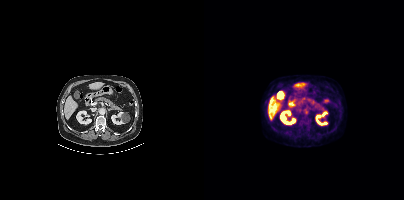
Paired axial CT (left) and PSMA PET (right), [18F]PSMA-1007 tracer. Slice 231 of 415. This slice has no annotated PSMA-avid lesion.